modality: PSMA PET/CT | tracer: 18F-PSMA | view: axial
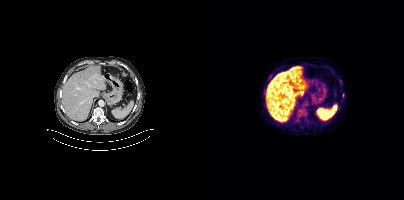
Only PSMA-avid lesion pieces thinner than 2 PET voxels on this slice (not listed).